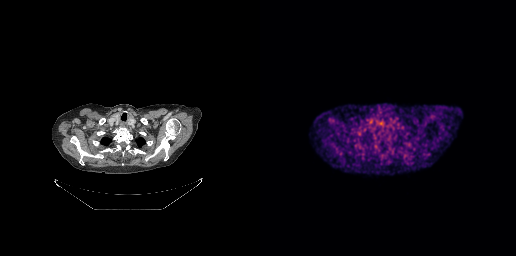
Technique: Left: CT. Right: PSMA PET, same axial level, 18F tracer.
Findings: No PSMA-avid tumor lesions on this slice.